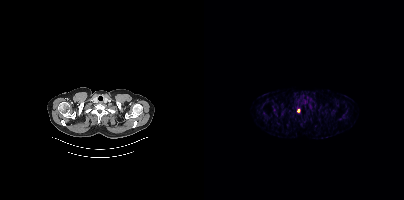
Coordinates are pixels of the whole 404×200 image, on the PET (right) panel. Small PSMA-avid focus (2 to 4 PET voxels across) near (center x, center y): (298, 110).